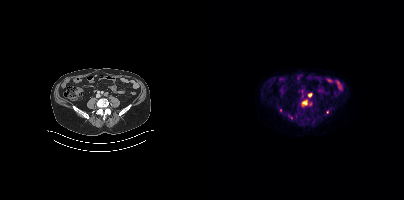
modality: PSMA PET/CT | tracer: 18F-PSMA | view: axial
Coordinates are pixels of the whole 404×200 image, on the PET (right) panel. (showing 4 of 5 foci) PSMA-avid tumor lesion bounding boxes (x0,y0,x1,y1): [302,100,306,106], [288,115,292,119]. Small PSMA-avid foci (2 to 4 PET voxels across) near (center x, center y): (309, 94), (327, 112).